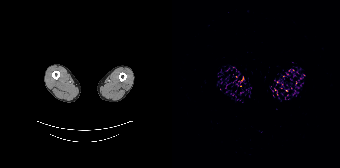
Findings: No PSMA-avid tumor lesions on this slice.
Technique: Two-panel axial: CT | PSMA PET, 68Ga-PSMA tracer. acquired on Siemens Biograph 64-4R TruePoint. slice 1 of 195.